Paired axial CT (left) and PSMA PET (right), 18F-PSMA tracer. Acquired on Siemens Biograph mCT Flow 20. PET matrix 200×200, 4.1 mm in-plane voxel size.
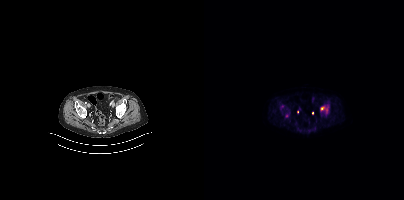
Coordinates are pixels of the whole 404×200 image, on the PET (right) panel. PSMA-avid tumor lesion bounding boxes:
| # | x0 | y0 | x1 | y1 |
|---|---|---|---|---|
| 1 | 320 | 106 | 328 | 113 |
| 2 | 280 | 104 | 284 | 110 |
Small PSMA-avid focus (2 to 4 PET voxels across) near (center x, center y): (286, 115).